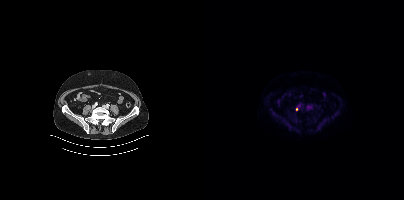
Coordinates are pixels of the whole 404×200 image, on the PET (right) panel. Small PSMA-avid focus (2 to 4 PET voxels across) near (center x, center y): (296, 109).